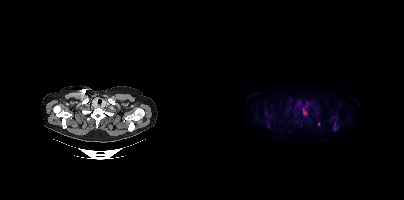
- Left: CT. Right: PSMA PET, same axial level, 18F tracer
- acquired on Siemens Biograph mCT Flow 20
Findings: Coordinates are pixels of the whole 404×200 image, on the PET (right) panel. PSMA-avid tumor lesion bounding boxes (x0,y0,x1,y1): [332,119,338,130]; [302,108,307,116]. Small PSMA-avid foci (2 to 4 PET voxels across) near (center x, center y): (265, 113); (296, 115); (268, 125); (301, 122); (318, 124).